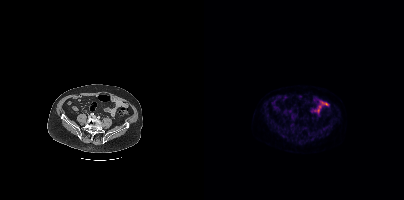
{"modality":"PSMA PET/CT","view":"axial","tracer":"18F-PSMA","image_size":[404,200],"boxes_on":"pet_panel","coord_format":"x0,y0,x1,y1","psma_avid_lesions":false}